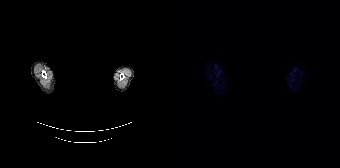
Technique: Left: CT. Right: PSMA PET, same axial level, [68Ga]Ga-PSMA-11 tracer.
Note: Facial anatomy redacted by setting a rectangular region of the head to black.
Findings: No tumor lesions annotated on this slice.